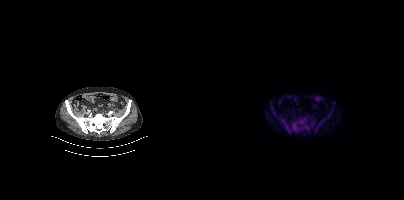
Coordinates are pixels of the whole 404×200 image, on the PET (right) panel. (showing 5 of 6 foci) PSMA-avid tumor lesion bounding boxes (x1, y1, x2, y2): x1=280 y1=117 x2=309 y2=132 | x1=315 y1=119 x2=324 y2=131 | x1=311 y1=120 x2=315 y2=125 | x1=327 y1=110 x2=332 y2=118 | x1=271 y1=107 x2=275 y2=113. Two-panel axial: CT | PSMA PET, 18F-PSMA tracer. PET matrix 200×200, 4.1 mm in-plane voxel size.